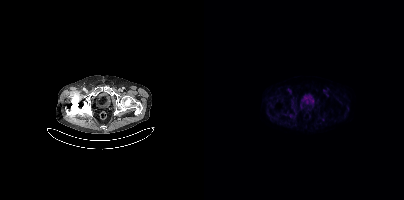
Findings: No PSMA-avid tumor lesions on this slice.
- Paired axial CT (left) and PSMA PET (right), 18F-PSMA tracer